redaction: region redacted | modality: PSMA PET/CT | tracer: [68Ga]Ga-PSMA-11 | view: axial | PET matrix: 168×168
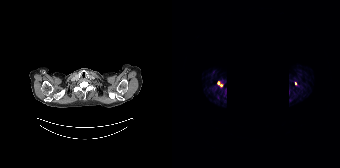
Coordinates are pixels of the whole 340×168 image, on the PET (right) panel. (showing 2 of 3 foci) Small PSMA-avid foci (2 to 4 PET voxels across) near (center x, center y): (218, 83); (295, 83).